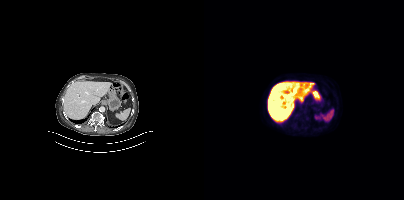
Left: CT. Right: PSMA PET, same axial level, 18F-PSMA tracer. Acquired on Siemens Biograph mCT Flow 20. Slice 202 of 383. PET matrix 200×200, 4.1 mm in-plane voxel size. No tumor lesions annotated on this slice.